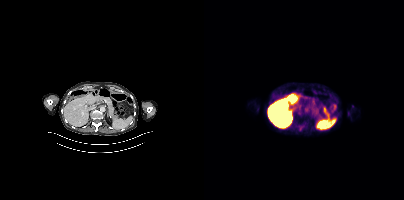
modality: PSMA PET/CT | tracer: 18F-PSMA | view: axial
No tumor lesions annotated on this slice.